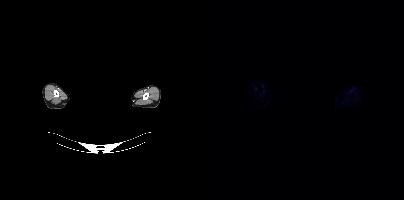
An anonymization step blacked out a rectangle over the head in this scan.
No tumor lesions annotated on this slice.